Two-panel axial: CT | PSMA PET, 18F-PSMA tracer. PET matrix 256×256, 2.7 mm in-plane voxel size.
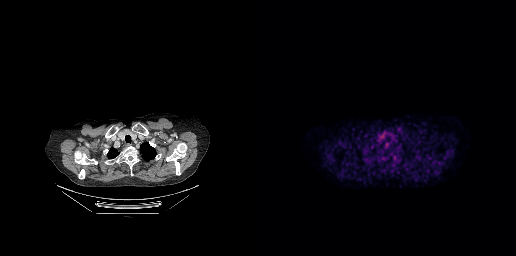
Only PSMA-avid lesion pieces thinner than 2 PET voxels on this slice (not listed).